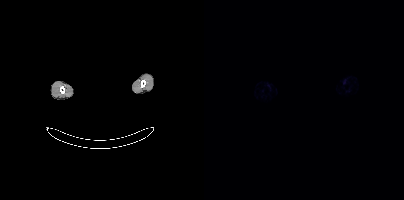
Technique: Two-panel axial: CT | PSMA PET, [68Ga]Ga-PSMA-11 tracer. acquired on Siemens Biograph mCT Flow 20. slice position z = -986 mm.
Note: De-identified by setting a box covering the face to black before release.
Findings: No PSMA-avid tumor lesions on this slice.